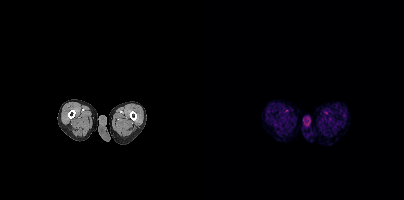
Findings: No tumor lesions annotated on this slice.
- Left: CT. Right: PSMA PET, same axial level, 18F tracer
- acquired on Siemens Biograph mCT Flow 20
- PET matrix 200×200, 4.1 mm in-plane voxel size